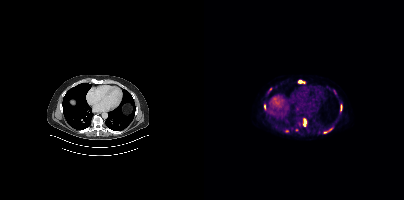
Left: CT. Right: PSMA PET, same axial level, 18F tracer. PET matrix 200×200, 4.1 mm in-plane voxel size. Coordinates are pixels of the whole 404×200 image, on the PET (right) panel. (showing 3 of 6 foci) PSMA-avid tumor lesion bounding boxes (x0,y0,x1,y1): [303,118,306,126] [298,80,304,83]. Small PSMA-avid focus (2 to 4 PET voxels across) near (center x, center y): (264, 106).